Technique: Paired axial CT (left) and PSMA PET (right), [18F]PSMA-1007 tracer.
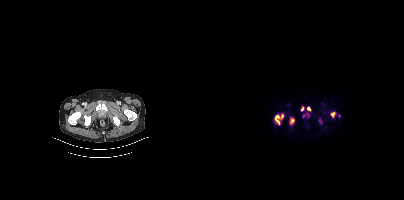
Findings: Coordinates are pixels of the whole 404×200 image, on the PET (right) panel. (showing 6 of 7 foci) PSMA-avid tumor lesion bounding boxes (x1, y1, x2, y2): x1=275 y1=115 x2=279 y2=124; x1=290 y1=118 x2=294 y2=124; x1=331 y1=112 x2=334 y2=116. Small PSMA-avid foci (2 to 4 PET voxels across) near (center x, center y): (308, 108); (282, 116); (302, 108).